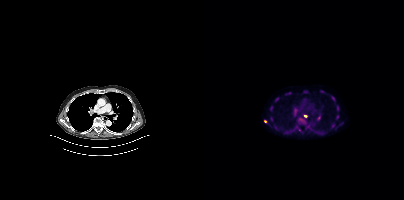
{"modality":"PSMA PET/CT","view":"axial","tracer":"18F","image_size":[404,200],"boxes_on":"pet_panel","coord_format":"x0,y0,x1,y1","lesion_bboxes":[[331,96,335,101],[303,90,307,93],[337,105,339,111],[264,119,267,123],[287,92,291,94]],"small_foci_centers":[[337,116],[277,98],[305,116],[271,108],[271,119],[275,127]]}